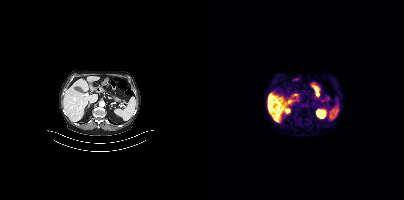
Paired axial CT (left) and PSMA PET (right), 68Ga-PSMA tracer. Acquired on Siemens Biograph mCT Flow 20. PET matrix 200×200, 4.1 mm in-plane voxel size. No PSMA-avid tumor lesions on this slice.